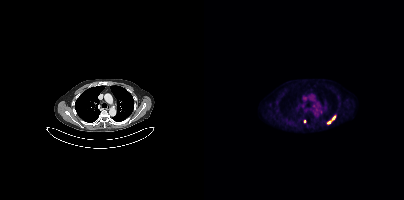
Coordinates are pixels of the whole 404×200 image, on the PET (right) panel. PSMA-avid tumor lesion bounding box (x1, y1, x2, y2): x1=327 y1=116 x2=335 y2=123. Small PSMA-avid focus (2 to 4 PET voxels across) near (center x, center y): (305, 121). Paired axial CT (left) and PSMA PET (right), 18F tracer. Slice 294 of 401. PET matrix 200×200, 4.1 mm in-plane voxel size.